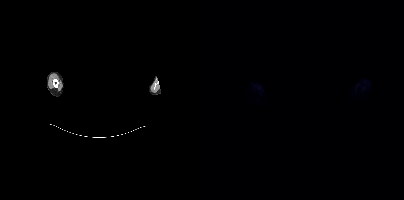
Technique: Paired axial CT (left) and PSMA PET (right), 18F-PSMA tracer. slice position z = -289 mm. PET matrix 200×200, 4.1 mm in-plane voxel size.
Note: A rectangle over the head was blacked out to remove identifiable facial features.
Findings: No tumor lesions annotated on this slice.